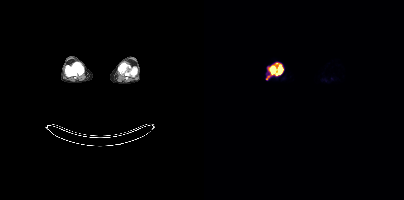
Coordinates are pixels of the whole 404×200 image, on the PET (right) panel. PSMA-avid tumor lesion bounding box (x1, y1, x2, y2): x1=266 y1=63 x2=283 y2=79. Left: CT. Right: PSMA PET, same axial level, 18F-PSMA tracer. Slice 274 of 963. PET matrix 200×200, 4.1 mm in-plane voxel size.